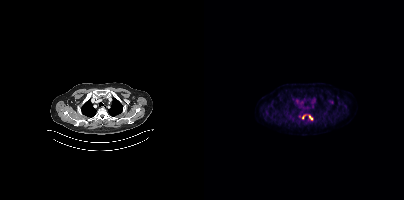
modality: PSMA PET/CT | tracer: [18F]PSMA-1007 | view: axial | PET matrix: 200×200
Coordinates are pixels of the whole 404×200 image, on the PET (right) panel. PSMA-avid tumor lesion bounding boxes (x0,y0,x1,y1): [298,115,304,119]; [309,116,313,120].